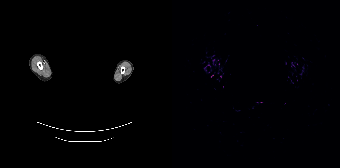
No tumor lesions annotated on this slice. Left: CT. Right: PSMA PET, same axial level, 68Ga tracer. The head region is masked for de-identification.